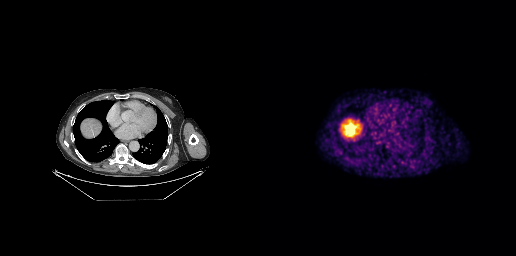
Findings: No PSMA-avid tumor lesions on this slice.
- Two-panel axial: CT | PSMA PET, [68Ga]Ga-PSMA-11 tracer
- acquired on GE Discovery 690